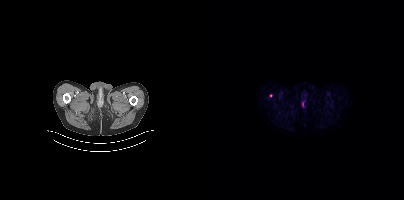
Coordinates are pixels of the whole 404×200 image, on the PET (right) panel. PSMA-avid tumor lesion bounding box (x0,y0,x1,y1): [302,102,303,106]. Small PSMA-avid focus (2 to 4 PET voxels across) near (center x, center y): (270, 95).